A rectangle over the head was blacked out to remove identifiable facial features. Two-panel axial: CT | PSMA PET, 18F-PSMA tracer.
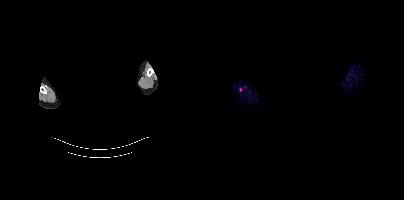
No PSMA-avid tumor lesions on this slice.